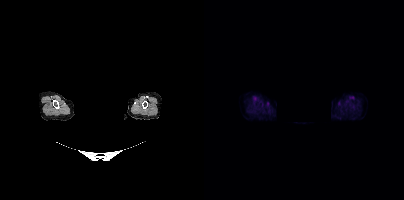
A rectangle over the head was blacked out to remove identifiable facial features. Paired axial CT (left) and PSMA PET (right), [18F]PSMA-1007 tracer. Slice position z = -253 mm. PET matrix 200×200, 4.1 mm in-plane voxel size. This slice has no annotated PSMA-avid lesion.